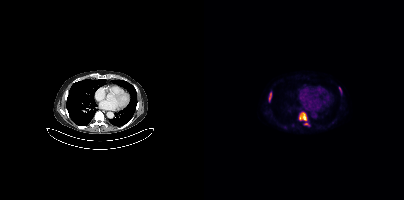
{"modality":"PSMA PET/CT","view":"axial","tracer":"18F-PSMA","image_size":[404,200],"boxes_on":"pet_panel","coord_format":"x0,y0,x1,y1","lesion_bboxes":[[299,112,307,120],[269,92,271,101],[339,87,341,93],[304,123,308,125]]}